modality: PSMA PET/CT | tracer: [68Ga]Ga-PSMA-11 | view: axial
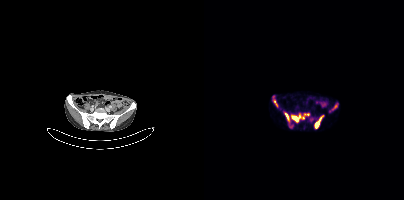
Coordinates are pixels of the whole 404×200 image, on the PET (right) panel. PSMA-avid tumor lesion bounding boxes (x0, y0)-(x1, y1): (291, 114)-(304, 122) / (315, 116)-(322, 128) / (273, 99)-(277, 106) / (285, 113)-(289, 120) / (304, 113)-(309, 115). Small PSMA-avid foci (2 to 4 PET voxels across) near (center x, center y): (290, 125) / (335, 106) / (273, 96).